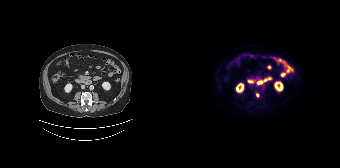
Coordinates are pixels of the whole 340×168 image, on the PET (right) panel. Small PSMA-avid focus (2 to 4 PET voxels across) near (center x, center y): (257, 95).